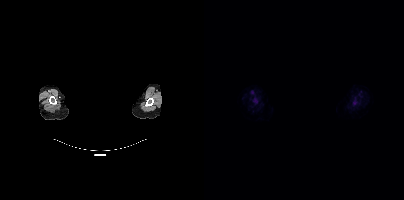
Paired axial CT (left) and PSMA PET (right), [18F]PSMA-1007 tracer. Facial anatomy redacted by setting a rectangular region of the head to black. Coordinates are pixels of the whole 404×200 image, on the PET (right) panel. PSMA-avid tumor lesion bounding boxes (x0,y0,x1,y1): [252,98,257,103] [353,101,356,105].